- Left: CT. Right: PSMA PET, same axial level, 68Ga tracer
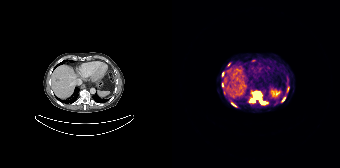
Findings: Coordinates are pixels of the whole 340×168 image, on the PET (right) panel. (showing 6 of 8 foci) PSMA-avid tumor lesion bounding boxes (x0, y0)-(x1, y1): (254, 92)-(265, 104); (282, 97)-(285, 101); (250, 99)-(254, 101); (231, 103)-(236, 106). Small PSMA-avid foci (2 to 4 PET voxels across) near (center x, center y): (222, 74); (222, 84).